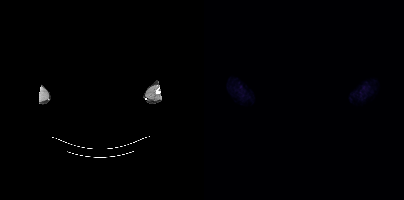
{"modality":"PSMA PET/CT","view":"axial","tracer":"[18F]PSMA-1007","image_size":[404,200],"boxes_on":"pet_panel","coord_format":"x0,y0,x1,y1","redaction":"face masked with black rectangle","psma_avid_lesions":false}